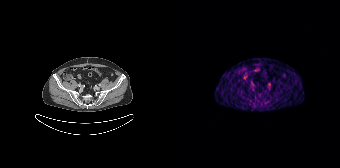
Negative for PSMA-avid disease on this slice.
modality: PSMA PET/CT | tracer: 68Ga-PSMA | view: axial